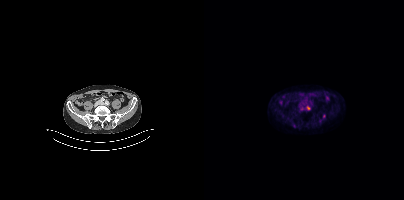
Coordinates are pixels of the whole 404×200 image, on the PET (right) panel. (showing 3 of 5 foci) PSMA-avid tumor lesion bounding boxes (x0, y0)-(x1, y1): (292, 123)-(296, 127) | (306, 106)-(310, 109). Small PSMA-avid focus (2 to 4 PET voxels across) near (center x, center y): (324, 115).